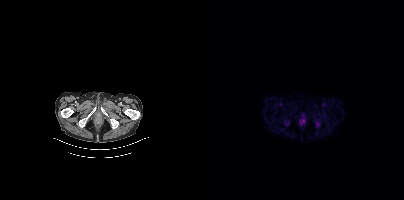
Paired axial CT (left) and PSMA PET (right), 18F tracer. No PSMA-avid tumor lesions on this slice.